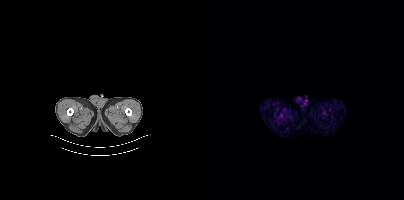
No PSMA-avid tumor lesions on this slice. Paired axial CT (left) and PSMA PET (right), 18F tracer. PET matrix 200×200, 4.1 mm in-plane voxel size.